Left: CT. Right: PSMA PET, same axial level, 18F-PSMA tracer. Slice position z = -1466 mm.
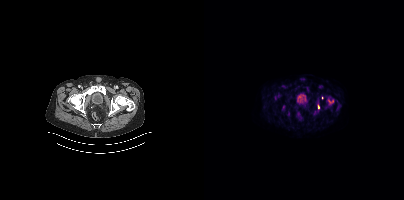
Coordinates are pixels of the whole 404×200 image, on the PET (right) panel. (showing 1 of 2 foci) Small PSMA-avid focus (2 to 4 PET voxels across) near (center x, center y): (318, 106).